modality: PSMA PET/CT | tracer: 18F | view: axial
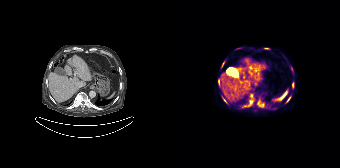
Coordinates are pixels of the whole 340×168 image, on the PET (right) panel. (showing 7 of 12 foci) PSMA-avid tumor lesion bounding boxes (x0, y0)-(x1, y1): (244, 96)-(254, 106) | (257, 100)-(264, 107) | (287, 97)-(290, 101) | (222, 61)-(224, 66) | (264, 48)-(268, 49). Small PSMA-avid foci (2 to 4 PET voxels across) near (center x, center y): (292, 84) | (291, 68).